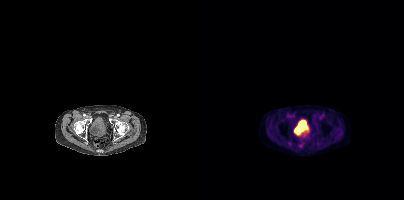
- Left: CT. Right: PSMA PET, same axial level, 18F tracer
- slice position z = -388 mm
- PET matrix 200×200, 4.1 mm in-plane voxel size
Findings: Coordinates are pixels of the whole 404×200 image, on the PET (right) panel. (showing 1 of 2 foci) Small PSMA-avid focus (2 to 4 PET voxels across) near (center x, center y): (304, 136).